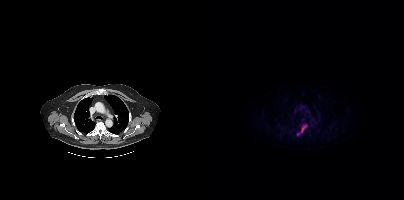
{"modality":"PSMA PET/CT","view":"axial","tracer":"18F","image_size":[404,200],"boxes_on":"pet_panel","coord_format":"x0,y0,x1,y1","lesion_bboxes":[[297,126,305,135]]}